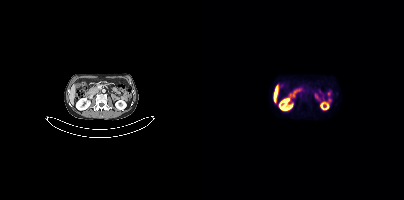
Coordinates are pixels of the whole 404×200 image, on the PET (right) panel. Small PSMA-avid focus (2 to 4 PET voxels across) near (center x, center y): (336, 93).
modality: PSMA PET/CT | tracer: [18F]PSMA-1007 | view: axial | PET matrix: 200×200